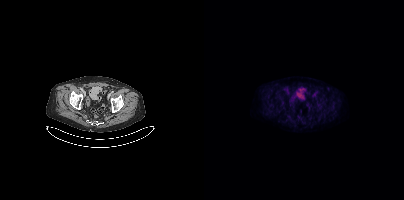
{"image_size":[404,200],"boxes_on":"pet_panel","coord_format":"x0,y0,x1,y1","psma_avid_lesions":false,"modality":"PSMA PET/CT","view":"axial","tracer":"18F-PSMA"}